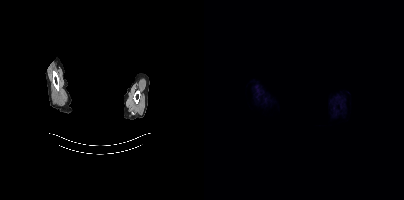
Left: CT. Right: PSMA PET, same axial level, [18F]PSMA-1007 tracer. A rectangle over the head was blacked out to remove identifiable facial features. This slice has no annotated PSMA-avid lesion.